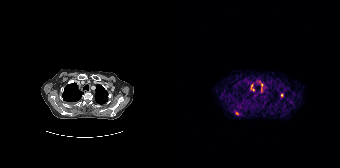
- Left: CT. Right: PSMA PET, same axial level, 68Ga tracer
- acquired on Siemens Biograph 64-4R TruePoint
- PET matrix 168×168, 4.1 mm in-plane voxel size
Findings: Coordinates are pixels of the whole 340×168 image, on the PET (right) panel. PSMA-avid tumor lesion bounding boxes (x1, y1, x2, y2): x1=261 y1=84 x2=263 y2=92; x1=235 y1=112 x2=239 y2=115; x1=251 y1=84 x2=254 y2=90; x1=281 y1=93 x2=283 y2=97.